Some pixels were blanked for anonymization. Paired axial CT (left) and PSMA PET (right), 18F-PSMA tracer.
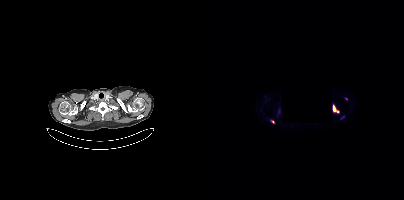
Coordinates are pixels of the whole 404×200 image, on the PET (right) panel. PSMA-avid tumor lesion bounding boxes (partial; 1 more focus not listed):
| # | x0 | y0 | x1 | y1 |
|---|---|---|---|---|
| 1 | 333 | 106 | 338 | 112 |
Small PSMA-avid focus (2 to 4 PET voxels across) near (center x, center y): (272, 121).